Paired axial CT (left) and PSMA PET (right), [18F]PSMA-1007 tracer. Slice 320 of 401.
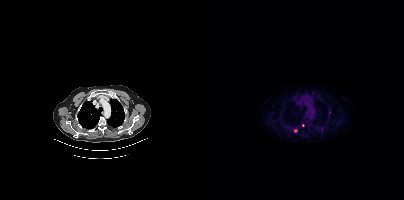
Only PSMA-avid lesion pieces thinner than 2 PET voxels on this slice (not listed).